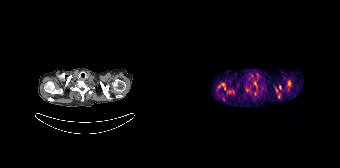
Coordinates are pixels of the whole 340×168 image, on the PET (right) panel. (showing 7 of 9 foci) PSMA-avid tumor lesion bounding boxes (x0, y0)-(x1, y1): (274, 86)-(280, 98); (221, 83)-(225, 88); (246, 87)-(249, 91); (229, 90)-(233, 93); (288, 81)-(290, 85). Small PSMA-avid foci (2 to 4 PET voxels across) near (center x, center y): (255, 93); (280, 87). Paired axial CT (left) and PSMA PET (right), 68Ga tracer. Slice 140 of 165. PET matrix 168×168, 4.1 mm in-plane voxel size.